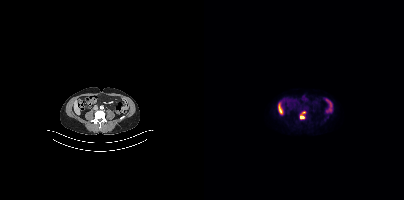
Left: CT. Right: PSMA PET, same axial level, [18F]PSMA-1007 tracer. PET matrix 200×200, 4.1 mm in-plane voxel size.
Coordinates are pixels of the whole 404×200 image, on the PET (right) panel. PSMA-avid tumor lesion bounding boxes:
| # | x0 | y0 | x1 | y1 |
|---|---|---|---|---|
| 1 | 300 | 111 | 305 | 119 |